Technique: Paired axial CT (left) and PSMA PET (right), [18F]PSMA-1007 tracer. acquired on Siemens Biograph mCT Flow 20.
Note: De-identified by setting a box covering the face to black before release.
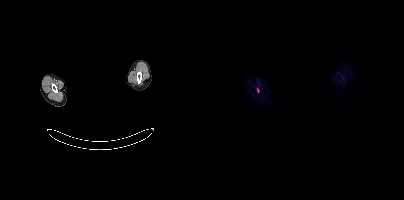
Findings: Coordinates are pixels of the whole 404×200 image, on the PET (right) panel. PSMA-avid tumor lesion bounding box (x0, y0)-(x1, y1): (257, 88)-(259, 92).